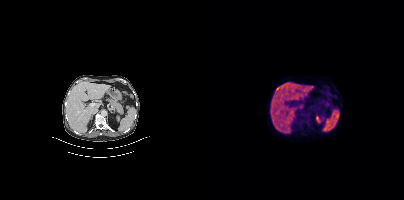
Technique: Two-panel axial: CT | PSMA PET, 18F-PSMA tracer. slice position z = -1210 mm. PET matrix 200×200, 4.1 mm in-plane voxel size.
Findings: No PSMA-avid tumor lesions on this slice.